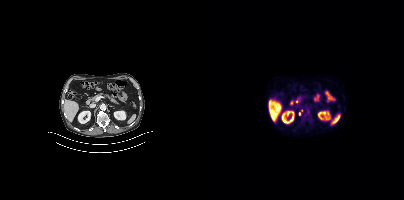
- Two-panel axial: CT | PSMA PET, [18F]PSMA-1007 tracer
- slice 215 of 421
- PET matrix 200×200, 4.1 mm in-plane voxel size
Findings: Coordinates are pixels of the whole 404×200 image, on the PET (right) panel. Small PSMA-avid focus (2 to 4 PET voxels across) near (center x, center y): (299, 113).